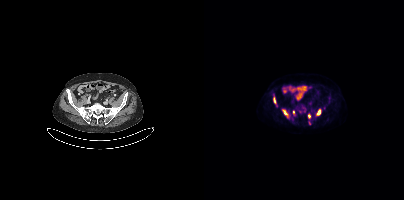
Technique: Left: CT. Right: PSMA PET, same axial level, [18F]PSMA-1007 tracer. slice position z = -1360 mm.
Findings: Coordinates are pixels of the whole 404×200 image, on the PET (right) panel. (showing 7 of 8 foci) PSMA-avid tumor lesion bounding boxes (x0,y0,x1,y1): [302,105,306,111], [317,109,320,115], [283,110,287,116], [273,97,276,103]. Small PSMA-avid foci (2 to 4 PET voxels across) near (center x, center y): (309, 115), (293, 112), (309, 122).